Paired axial CT (left) and PSMA PET (right), [18F]PSMA-1007 tracer. Acquired on Siemens Biograph mCT Flow 20. PET matrix 200×200, 4.1 mm in-plane voxel size.
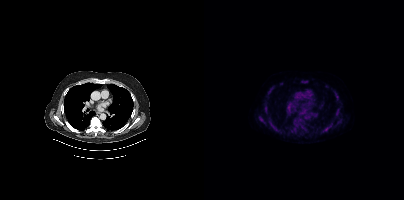
Coordinates are pixels of the whole 404×200 image, on the PET (right) panel. PSMA-avid tumor lesion bounding boxes (partial; 2 more foci not listed):
| # | x0 | y0 | x1 | y1 |
|---|---|---|---|---|
| 1 | 295 | 119 | 302 | 125 |
| 2 | 321 | 127 | 329 | 132 |
| 3 | 273 | 126 | 279 | 132 |
| 4 | 268 | 87 | 273 | 93 |
| 5 | 335 | 110 | 339 | 115 |
| 6 | 302 | 80 | 306 | 83 |
| 7 | 259 | 117 | 262 | 121 |
| 8 | 291 | 128 | 295 | 131 |
Small PSMA-avid foci (2 to 4 PET voxels across) near (center x, center y): (265, 103); (270, 123); (305, 128); (337, 96); (327, 86); (266, 110); (282, 83).